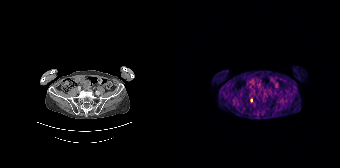
modality: PSMA PET/CT | tracer: 68Ga | view: axial | PET matrix: 168×168
Coordinates are pixels of the whole 340×168 image, on the PET (right) panel. Small PSMA-avid focus (2 to 4 PET voxels across) near (center x, center y): (251, 100).